modality: PSMA PET/CT | tracer: [18F]PSMA-1007 | view: axial
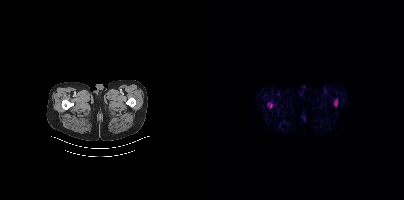
Coordinates are pixels of the whole 404×200 image, on the PET (right) panel. PSMA-avid tumor lesion bounding box (x1, y1, x2, y2): x1=268 y1=103 x2=272 y2=108. Small PSMA-avid focus (2 to 4 PET voxels across) near (center x, center y): (336, 103).